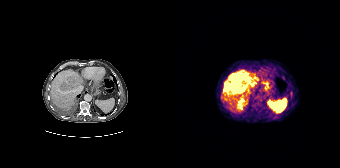
{"modality":"PSMA PET/CT","view":"axial","tracer":"[68Ga]Ga-PSMA-11","image_size":[340,168],"boxes_on":"pet_panel","coord_format":"x0,y0,x1,y1","partial":true,"lesion_bboxes":[[224,72,251,94]]}